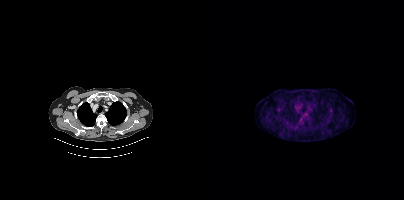
This slice has no annotated PSMA-avid lesion.
modality: PSMA PET/CT | tracer: [18F]PSMA-1007 | view: axial | PET matrix: 200×200